- Left: CT. Right: PSMA PET, same axial level, 18F tracer
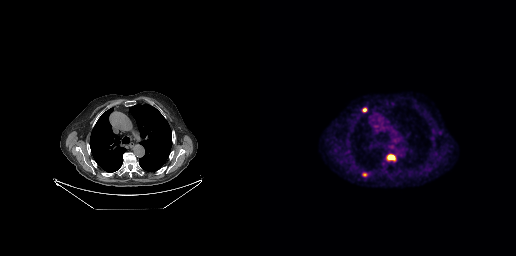
Findings: Coordinates are pixels of the whole 516×256 image, on the PET (right) panel. PSMA-avid tumor lesion bounding boxes (x0, y0)-(x1, y1): (387, 154)-(395, 160); (362, 173)-(367, 176). Small PSMA-avid focus (2 to 4 PET voxels across) near (center x, center y): (364, 109).